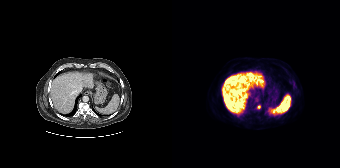
Coordinates are pixels of the whole 340×168 image, on the PET (right) panel. Small PSMA-avid focus (2 to 4 PET voxels across) near (center x, center y): (259, 106). Left: CT. Right: PSMA PET, same axial level, [18F]PSMA-1007 tracer. Acquired on Siemens Biograph 64-4R TruePoint. PET matrix 168×168, 4.1 mm in-plane voxel size.